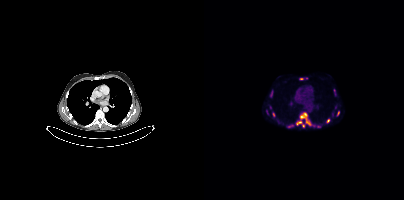
modality: PSMA PET/CT | tracer: 18F-PSMA | view: axial
Coordinates are pixels of the whole 404×200 image, on the PET (right) panel. (showing 9 of 13 foci) PSMA-avid tumor lesion bounding boxes (x0, y0)-(x1, y1): (296, 112)-(311, 127) / (326, 118)-(330, 123) / (272, 112)-(275, 116) / (337, 111)-(339, 116). Small PSMA-avid foci (2 to 4 PET voxels across) near (center x, center y): (271, 94) / (318, 126) / (301, 78) / (270, 107) / (266, 112).